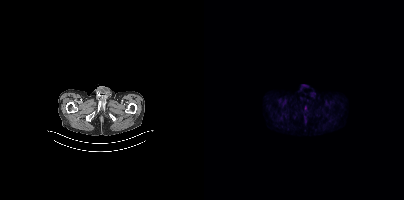
- Two-panel axial: CT | PSMA PET, 18F tracer
- slice position z = -1020 mm
Findings: No PSMA-avid tumor lesions on this slice.